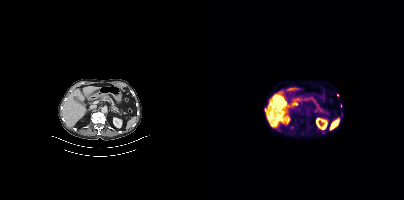
Coordinates are pixels of the whole 404×200 image, on the PET (right) panel. (showing 2 of 4 foci) Small PSMA-avid foci (2 to 4 PET voxels across) near (center x, center y): (265, 109) / (337, 95).